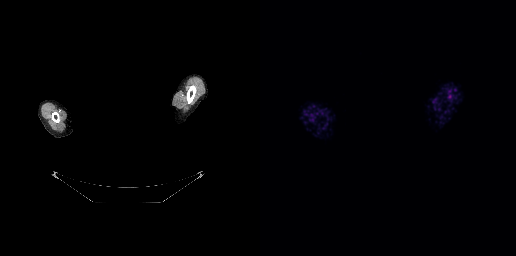
This slice has no annotated PSMA-avid lesion.
Privacy masking over the head, with the pixels inside a rectangle set to black.